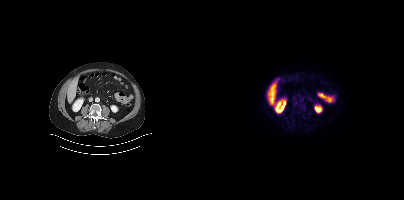
Findings: No tumor lesions annotated on this slice.
Technique: Two-panel axial: CT | PSMA PET, [18F]PSMA-1007 tracer. acquired on Siemens Biograph mCT Flow 20. slice 165 of 413. PET matrix 200×200, 4.1 mm in-plane voxel size.